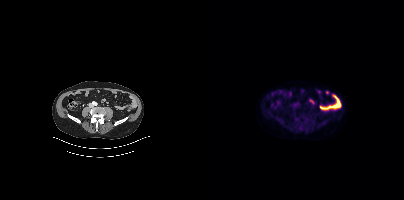
{"image_size":[404,200],"boxes_on":"pet_panel","coord_format":"x0,y0,x1,y1","psma_avid_lesions":false,"modality":"PSMA PET/CT","view":"axial","tracer":"[18F]PSMA-1007"}